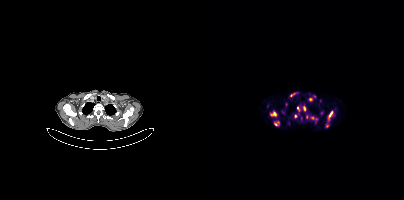
Coordinates are pixels of the whole 404×200 image, on the PET (right) panel. (showing 14 of 16 foci) PSMA-avid tumor lesion bounding boxes (x1, y1, x2, y2): x1=270 y1=110 x2=276 y2=116 / x1=328 y1=111 x2=333 y2=120 / x1=310 y1=116 x2=317 y2=119 / x1=274 y1=121 x2=279 y2=125. Small PSMA-avid foci (2 to 4 PET voxels across) near (center x, center y): (310, 99) / (291, 95) / (282, 111) / (286, 104) / (327, 126) / (304, 108) / (297, 108) / (295, 116) / (301, 118) / (314, 96). Two-panel axial: CT | PSMA PET, [68Ga]Ga-PSMA-11 tracer.